- Paired axial CT (left) and PSMA PET (right), 68Ga-PSMA tracer
- acquired on GE Discovery 690
- PET matrix 256×256, 2.7 mm in-plane voxel size
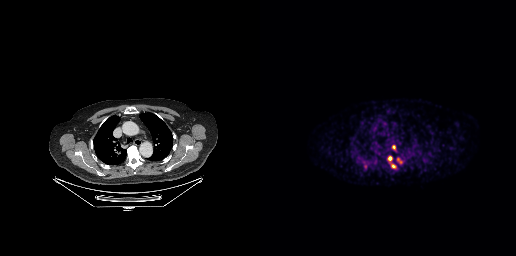
Findings: Coordinates are pixels of the whole 516×256 image, on the PET (right) panel. PSMA-avid tumor lesion bounding boxes (x1, y1, x2, y2): x1=391 y1=163 x2=396 y2=168; x1=388 y1=156 x2=391 y2=160. Small PSMA-avid focus (2 to 4 PET voxels across) near (center x, center y): (393, 147).